modality: PSMA PET/CT | tracer: [68Ga]Ga-PSMA-11 | view: axial
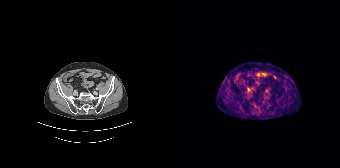
No tumor lesions annotated on this slice.